- Paired axial CT (left) and PSMA PET (right), [18F]PSMA-1007 tracer
- acquired on Siemens Biograph mCT Flow 20
- slice 185 of 409
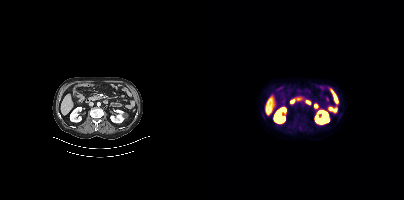
Findings: No PSMA-avid tumor lesions on this slice.